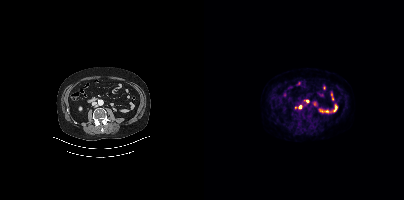
modality: PSMA PET/CT | tracer: [18F]PSMA-1007 | view: axial
Coordinates are pixels of the whole 404×200 image, on the PET (right) panel. Small PSMA-avid foci (2 to 4 PET voxels across) near (center x, center y): (300, 107); (307, 100); (295, 107).